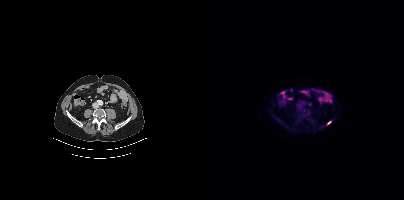
{"modality":"PSMA PET/CT","view":"axial","tracer":"18F-PSMA","image_size":[404,200],"boxes_on":"pet_panel","coord_format":"x0,y0,x1,y1","lesion_bboxes":[[327,121,331,124]]}